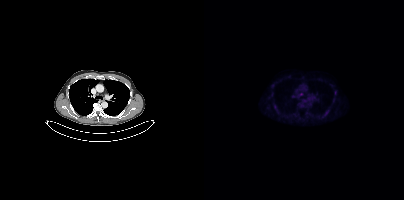
Findings: Coordinates are pixels of the whole 404×200 image, on the PET (right) panel. Small PSMA-avid focus (2 to 4 PET voxels across) near (center x, center y): (301, 93).
- Two-panel axial: CT | PSMA PET, 18F tracer
- PET matrix 200×200, 4.1 mm in-plane voxel size